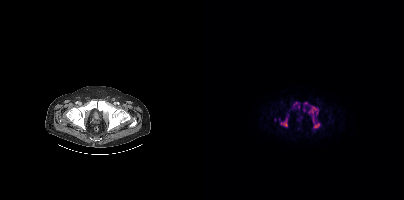
Coordinates are pixels of the whole 404×200 image, on the PET (right) panel. (showing 7 of 8 foci) PSMA-avid tumor lesion bounding boxes (x0,y0,x1,y1): [309,106,318,114]; [281,118,287,126]; [292,102,297,109]; [314,123,319,128]; [303,102,307,110]; [312,116,315,120]. Small PSMA-avid focus (2 to 4 PET voxels across) near (center x, center y): (274, 119).